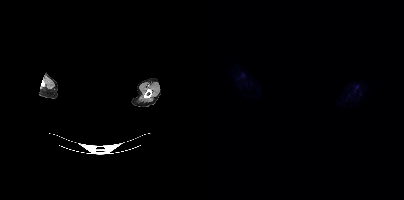
A rectangle over the head was blacked out to remove identifiable facial features.
No tumor lesions annotated on this slice.